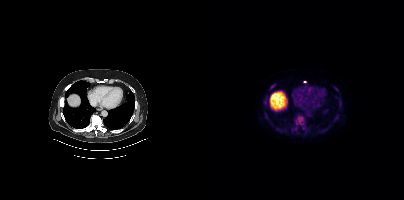
{"modality":"PSMA PET/CT","view":"axial","tracer":"[18F]PSMA-1007","image_size":[404,200],"boxes_on":"pet_panel","coord_format":"x0,y0,x1,y1","partial":true,"lesion_bboxes":[[294,115,308,130],[322,127,328,133],[292,127,296,132],[270,84,275,89],[333,86,338,91],[338,103,342,106]],"small_foci_centers":[[265,101],[336,119],[276,129],[305,81],[285,131],[339,100]]}